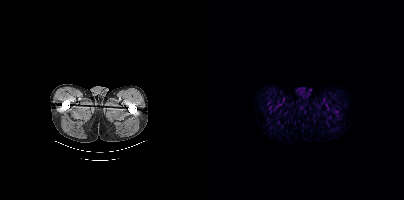
Findings: Negative for PSMA-avid disease on this slice.
Technique: Paired axial CT (left) and PSMA PET (right), 18F tracer.